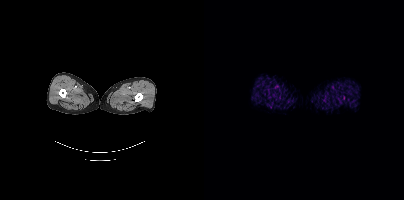
- Paired axial CT (left) and PSMA PET (right), 18F-PSMA tracer
- slice 8 of 448
- PET matrix 200×200, 4.1 mm in-plane voxel size
Findings: No tumor lesions annotated on this slice.